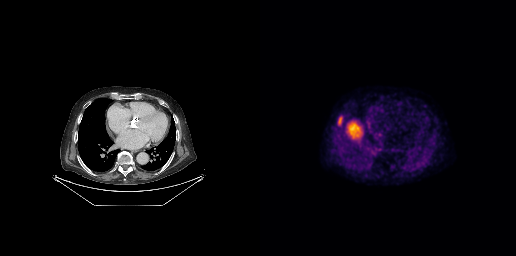
- Paired axial CT (left) and PSMA PET (right), 18F-PSMA tracer
- slice position z = -294 mm
- PET matrix 256×256, 2.7 mm in-plane voxel size
Findings: Coordinates are pixels of the whole 516×256 image, on the PET (right) panel. PSMA-avid tumor lesion bounding box (x1, y1, x2, y2): x1=338 y1=116 x2=342 y2=125.